Technique: Left: CT. Right: PSMA PET, same axial level, [18F]PSMA-1007 tracer. slice 61 of 403. PET matrix 200×200, 4.1 mm in-plane voxel size.
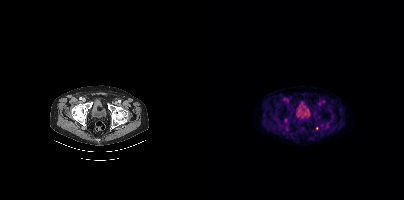
Findings: Only PSMA-avid lesion pieces thinner than 2 PET voxels on this slice (not listed).